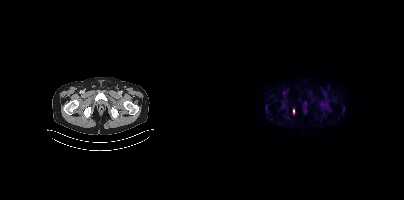
Technique: Two-panel axial: CT | PSMA PET, 68Ga tracer. acquired on Siemens Biograph mCT Flow 20. slice position z = -1750 mm.
Findings: Coordinates are pixels of the whole 404×200 image, on the PET (right) panel. PSMA-avid tumor lesion bounding box (x0, y0)-(x1, y1): (293, 109)-(294, 113).